Paired axial CT (left) and PSMA PET (right), 18F-PSMA tracer. An anonymization step blacked out a rectangle over the head in this scan.
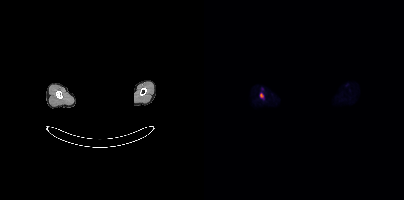
Coordinates are pixels of the whole 404×200 image, on the PET (right) panel. PSMA-avid tumor lesion bounding box (x1, y1, x2, y2): x1=259 y1=92 x2=263 y2=99.